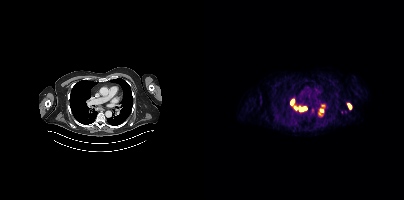
Coordinates are pixels of the whole 404×200 image, on the PET (right) panel. PSMA-avid tumor lesion bounding boxes (x1, y1, x2, y2): x1=299 y1=107 x2=306 y2=110; x1=291 y1=100 x2=293 y2=105; x1=348 y1=103 x2=351 y2=108. Small PSMA-avid foci (2 to 4 PET voxels across) near (center x, center y): (295, 107); (321, 110); (320, 113).